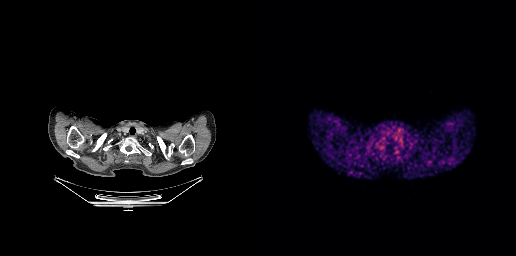
Findings: Negative for PSMA-avid disease on this slice.
Technique: Two-panel axial: CT | PSMA PET, 68Ga-PSMA tracer. slice 222 of 263.